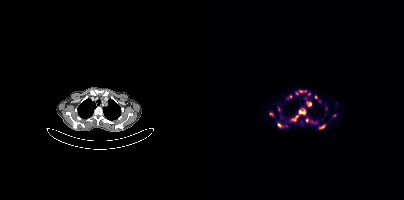
Coordinates are pixels of the whole 404×200 image, on the PET (right) panel. (showing 13 of 15 foci) PSMA-avid tumor lesion bounding boxes (x1, y1, x2, y2): x1=299 y1=110 x2=305 y2=114; x1=307 y1=102 x2=311 y2=106; x1=292 y1=116 x2=297 y2=120; x1=319 y1=125 x2=324 y2=128; x1=269 y1=112 x2=273 y2=115; x1=278 y1=123 x2=281 y2=127. Small PSMA-avid foci (2 to 4 PET voxels across) near (center x, center y): (279, 108); (290, 96); (316, 97); (304, 91); (309, 93); (306, 120); (300, 91).
modality: PSMA PET/CT | tracer: [68Ga]Ga-PSMA-11 | view: axial | PET matrix: 200×200